Technique: Left: CT. Right: PSMA PET, same axial level, 18F-PSMA tracer. acquired on Siemens Biograph mCT Flow 20. slice position z = -750 mm.
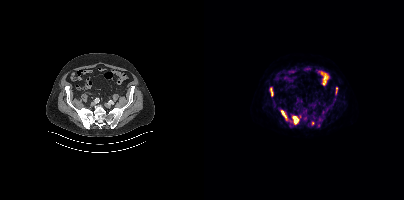
Findings: Coordinates are pixels of the whole 404×200 image, on the PET (right) panel. PSMA-avid tumor lesion bounding boxes (x0,y0,x1,y1): [293,116,298,124] [281,110,289,120] [316,118,322,125] [270,89,272,95] [335,88,337,92]. Small PSMA-avid focus (2 to 4 PET voxels across) near (center x, center y): (312, 122).